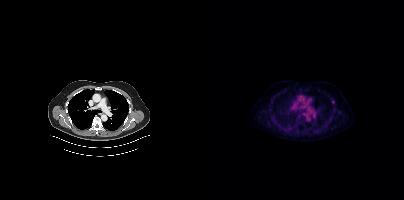
{"modality":"PSMA PET/CT","view":"axial","tracer":"18F","image_size":[404,200],"boxes_on":"pet_panel","coord_format":"x0,y0,x1,y1","lesion_bboxes":[],"small_foci_centers":[[333,101]]}